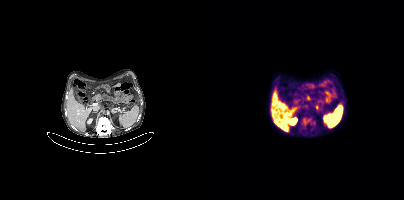
{"modality":"PSMA PET/CT","view":"axial","tracer":"18F","image_size":[404,200],"boxes_on":"pet_panel","coord_format":"x0,y0,x1,y1","lesion_bboxes":[[301,117,315,129]]}